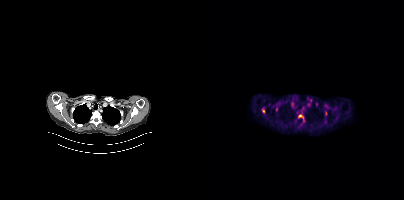
Coordinates are pixels of the whole 404×200 image, on the PET (right) panel. (showing 4 of 6 foci) PSMA-avid tumor lesion bounding box (x1, y1, x2, y2): x1=299 y1=115 x2=303 y2=118. Small PSMA-avid foci (2 to 4 PET voxels across) near (center x, center y): (263, 110) / (325, 113) / (276, 109).